Technique: Left: CT. Right: PSMA PET, same axial level, 18F-PSMA tracer. acquired on Siemens Biograph mCT Flow 20. slice 196 of 423. PET matrix 200×200, 4.1 mm in-plane voxel size.
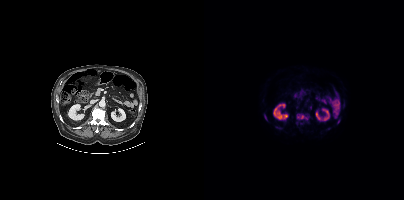
Findings: Coordinates are pixels of the whole 404×200 image, on the PET (right) panel. (showing 2 of 4 foci) PSMA-avid tumor lesion bounding boxes (x0, y0)-(x1, y1): (296, 113)-(309, 120) / (264, 114)-(267, 120).